Paired axial CT (left) and PSMA PET (right), 18F tracer. Acquired on Siemens Biograph mCT Flow 20. Slice 450 of 452. Any black rectangle over the head is a privacy mask, not anatomy.
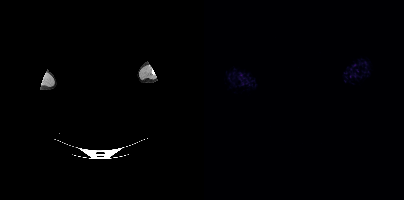
No PSMA-avid tumor lesions on this slice.